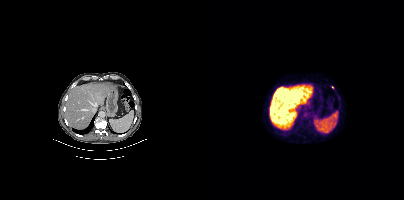
Findings: Coordinates are pixels of the whole 404×200 image, on the PET (right) panel. Small PSMA-avid focus (2 to 4 PET voxels across) near (center x, center y): (332, 87).
- Paired axial CT (left) and PSMA PET (right), 18F-PSMA tracer